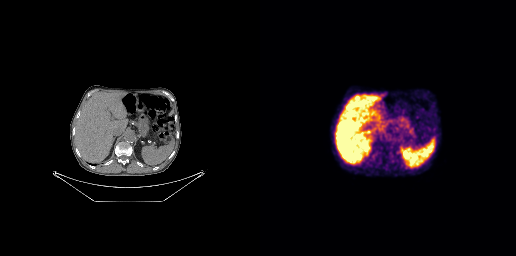
{"modality":"PSMA PET/CT","view":"axial","tracer":"[68Ga]Ga-PSMA-11","image_size":[516,256],"boxes_on":"pet_panel","coord_format":"x0,y0,x1,y1","psma_avid_lesions":false}